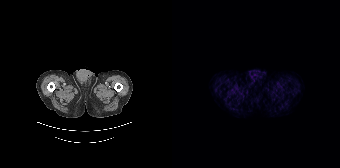
This slice has no annotated PSMA-avid lesion.